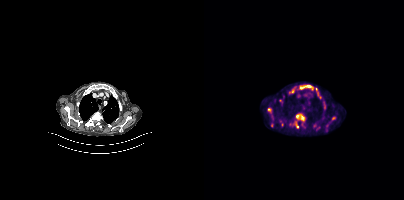
Coordinates are pixels of the whole 404×200 image, on the PET (right) panel. (showing 8 of 9 foci) PSMA-avid tumor lesion bounding boxes (x0,y0,x1,y1): [296,113,305,121], [300,85,312,89], [270,119,274,126], [268,108,271,112], [326,124,328,131], [295,121,298,127]. Small PSMA-avid foci (2 to 4 PET voxels across) near (center x, center y): (292, 125), (316, 88).